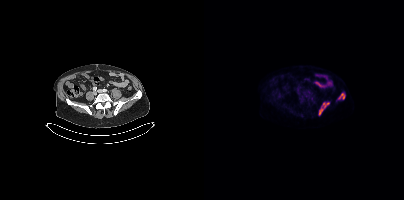
Left: CT. Right: PSMA PET, same axial level, [18F]PSMA-1007 tracer. Slice 123 of 403. PET matrix 200×200, 4.1 mm in-plane voxel size. Coordinates are pixels of the whole 404×200 image, on the PET (right) panel. PSMA-avid tumor lesion bounding boxes (x1, y1, x2, y2): x1=319 y1=102 x2=329 y2=115 | x1=338 y1=93 x2=345 y2=99.